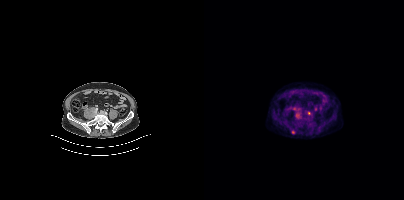
Findings: Coordinates are pixels of the whole 404×200 image, on the PET (right) panel. (showing 1 of 2 foci) Small PSMA-avid focus (2 to 4 PET voxels across) near (center x, center y): (293, 131).
- Two-panel axial: CT | PSMA PET, [18F]PSMA-1007 tracer